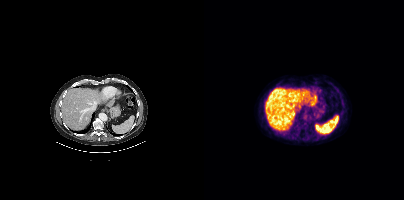
No PSMA-avid tumor lesions on this slice.